modality: PSMA PET/CT | tracer: [18F]PSMA-1007 | view: axial | de-identification: rectangular block over head set to black
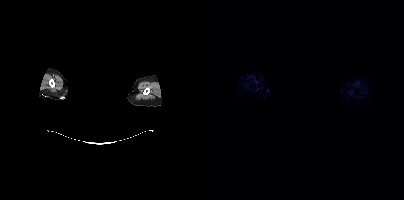
Negative for PSMA-avid disease on this slice.